Left: CT. Right: PSMA PET, same axial level, 18F tracer. Slice 88 of 425. PET matrix 200×200, 4.1 mm in-plane voxel size.
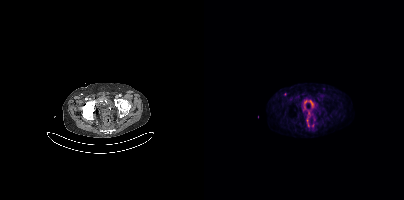
Coordinates are pixels of the whole 404×200 image, on the PET (right) panel. (showing 2 of 4 foci) PSMA-avid tumor lesion bounding box (x1, y1, x2, y2): x1=306 y1=119 x2=309 y2=126. Small PSMA-avid focus (2 to 4 PET voxels across) near (center x, center y): (284, 94).